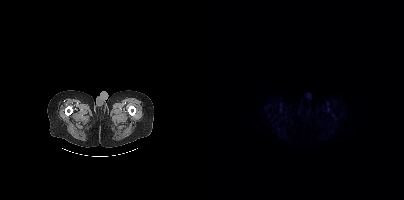
Findings: Negative for PSMA-avid disease on this slice.
Technique: Two-panel axial: CT | PSMA PET, 18F-PSMA tracer. slice 18 of 389.